Two-panel axial: CT | PSMA PET, 18F-PSMA tracer. Slice position z = -1377 mm.
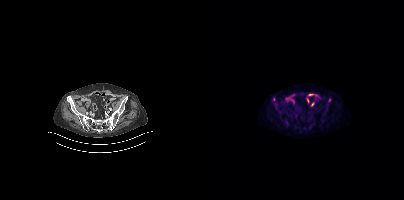
Coordinates are pixels of the whole 404×200 image, on the PET (right) panel. PSMA-avid tumor lesion bounding box (x0,y0,x1,y1): [275,105,277,109]. Small PSMA-avid foci (2 to 4 PET voxels across) near (center x, center y): (273, 99), (329, 100).